Left: CT. Right: PSMA PET, same axial level, 18F tracer. Acquired on Siemens Biograph mCT Flow 20. Slice 88 of 389. PET matrix 200×200, 4.1 mm in-plane voxel size.
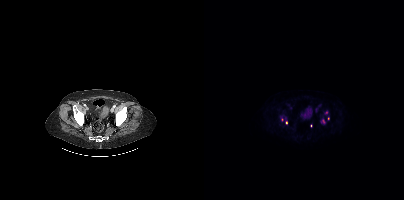
Coordinates are pixels of the whole 404×200 image, on the PET (right) panel. (showing 4 of 6 foci) PSMA-avid tumor lesion bounding box (x0, y0)-(x1, y1): (322, 119)-(324, 123). Small PSMA-avid foci (2 to 4 PET voxels across) near (center x, center y): (328, 118) | (326, 112) | (286, 122).